modality: PSMA PET/CT | tracer: 18F | view: axial | PET matrix: 200×200
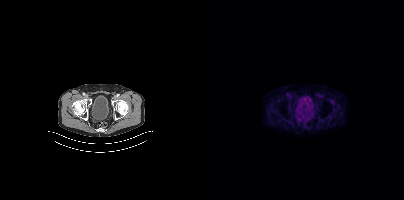
Negative for PSMA-avid disease on this slice.